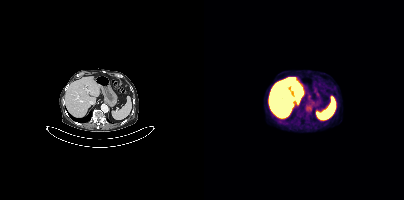
modality: PSMA PET/CT | tracer: [18F]PSMA-1007 | view: axial
No PSMA-avid tumor lesions on this slice.